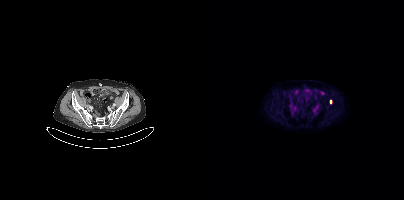
Technique: Two-panel axial: CT | PSMA PET, [18F]PSMA-1007 tracer. acquired on Siemens Biograph mCT Flow 20. PET matrix 200×200, 4.1 mm in-plane voxel size.
Findings: Coordinates are pixels of the whole 404×200 image, on the PET (right) panel. Small PSMA-avid focus (2 to 4 PET voxels across) near (center x, center y): (330, 101).